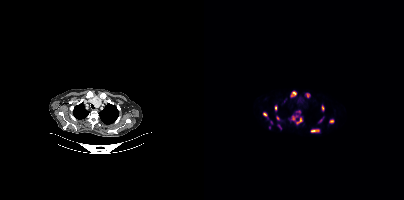
Coordinates are pixels of the whole 404×200 image, on the PET (right) panel. PSMA-avid tumor lesion bounding boxes (x1, y1, x2, y2): x1=291 y1=115 x2=302 y2=124 | x1=310 y1=129 x2=319 y2=132 | x1=290 y1=91 x2=296 y2=96 | x1=329 y1=119 x2=334 y2=123 | x1=263 y1=112 x2=267 y2=117 | x1=321 y1=105 x2=324 y2=111 | x1=275 y1=105 x2=277 y2=110 | x1=319 y1=117 x2=323 y2=122 | x1=307 y1=93 x2=309 y2=97. Small PSMA-avid foci (2 to 4 PET voxels across) near (center x, center y): (277, 117) | (298, 111) | (271, 122) | (279, 126) | (269, 127).